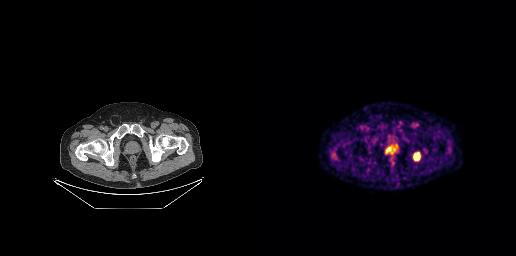
Coordinates are pixels of the whole 516×256 image, on the PET (right) panel. PSMA-avid tumor lesion bounding box (x0, y0)-(x1, y1): (414, 152)-(419, 160).